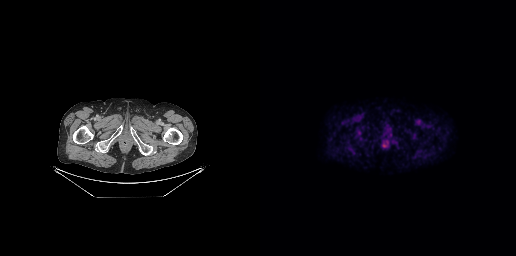
{"modality":"PSMA PET/CT","view":"axial","tracer":"18F","image_size":[516,256],"boxes_on":"pet_panel","coord_format":"x0,y0,x1,y1","psma_avid_lesions":false}